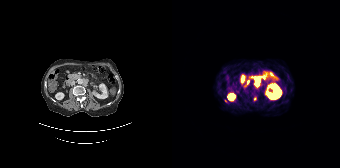
Technique: Paired axial CT (left) and PSMA PET (right), 68Ga-PSMA tracer. acquired on Siemens Biograph 64-4R TruePoint. slice position z = -1346 mm. PET matrix 168×168, 4.1 mm in-plane voxel size.
Findings: Coordinates are pixels of the whole 340×168 image, on the PET (right) panel. PSMA-avid tumor lesion bounding boxes (x1, y1, x2, y2): x1=254 y1=79 x2=259 y2=88; x1=244 y1=81 x2=249 y2=86. Small PSMA-avid foci (2 to 4 PET voxels across) near (center x, center y): (255, 98); (225, 101).